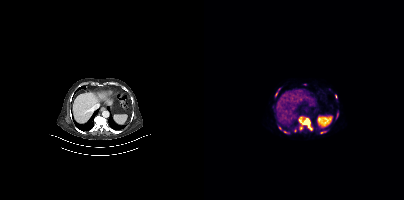
Left: CT. Right: PSMA PET, same axial level, 68Ga-PSMA tracer. Slice 242 of 397. Coordinates are pixels of the whole 404×200 image, on the PET (right) panel. (showing 7 of 9 foci) PSMA-avid tumor lesion bounding boxes (x1, y1, x2, y2): x1=298 y1=116 x2=312 y2=130 / x1=336 y1=112 x2=338 y2=117 / x1=320 y1=131 x2=325 y2=133 / x1=276 y1=89 x2=279 y2=94. Small PSMA-avid foci (2 to 4 PET voxels across) near (center x, center y): (280, 127) / (285, 132) / (335, 96).